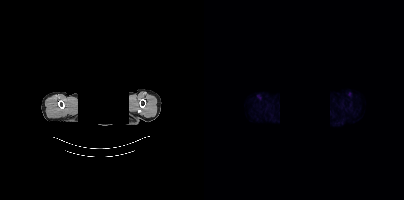
Technique: Two-panel axial: CT | PSMA PET, 18F tracer. acquired on Siemens Biograph mCT Flow 20.
Note: Face de-identified by blanking a block of the head.
Findings: Negative for PSMA-avid disease on this slice.